- Paired axial CT (left) and PSMA PET (right), [18F]PSMA-1007 tracer
- slice 11 of 299
- PET matrix 256×256, 2.7 mm in-plane voxel size
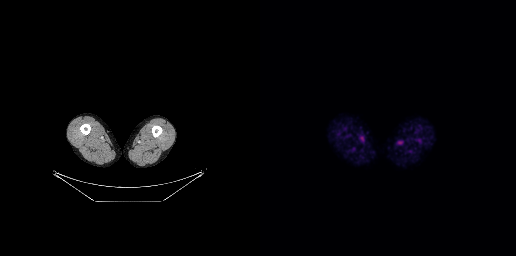
Findings: Negative for PSMA-avid disease on this slice.